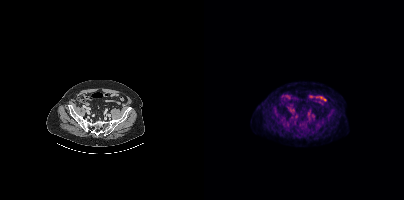
- Left: CT. Right: PSMA PET, same axial level, [18F]PSMA-1007 tracer
- acquired on Siemens Biograph mCT Flow 20
- slice 145 of 415
Findings: This slice has no annotated PSMA-avid lesion.